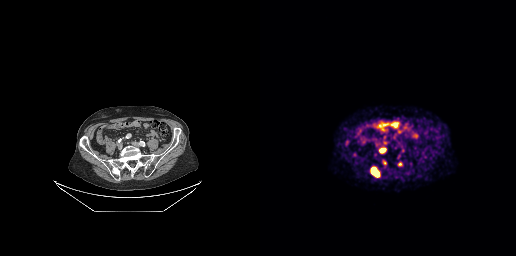
Paired axial CT (left) and PSMA PET (right), 68Ga tracer. PET matrix 256×256, 2.7 mm in-plane voxel size.
Coordinates are pixels of the whole 516×256 image, on the PET (right) panel. PSMA-avid tumor lesion bounding boxes:
| # | x0 | y0 | x1 | y1 |
|---|---|---|---|---|
| 1 | 371 | 167 | 379 | 176 |
| 2 | 379 | 147 | 386 | 153 |
| 3 | 398 | 162 | 402 | 166 |
| 4 | 383 | 160 | 386 | 164 |